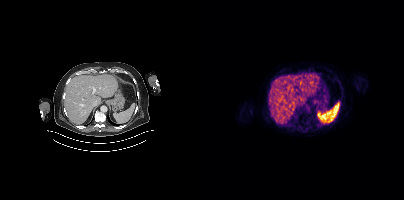
Negative for PSMA-avid disease on this slice.